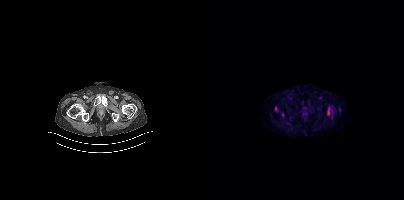
Paired axial CT (left) and PSMA PET (right), [18F]PSMA-1007 tracer. Acquired on Siemens Biograph mCT Flow 20. Slice position z = -1475 mm. PET matrix 200×200, 4.1 mm in-plane voxel size.
Coordinates are pixels of the whole 404×200 image, on the PET (right) panel. PSMA-avid tumor lesion bounding boxes:
| # | x0 | y0 | x1 | y1 |
|---|---|---|---|---|
| 1 | 275 | 107 | 278 | 111 |
| 2 | 328 | 108 | 329 | 114 |
Small PSMA-avid focus (2 to 4 PET voxels across) near (center x, center y): (282, 114).